- Left: CT. Right: PSMA PET, same axial level, 18F-PSMA tracer
- acquired on Siemens Biograph mCT Flow 20
- slice 38 of 401
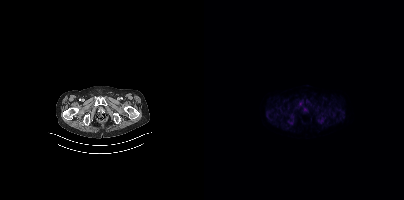
Findings: Only PSMA-avid lesion pieces thinner than 2 PET voxels on this slice (not listed).